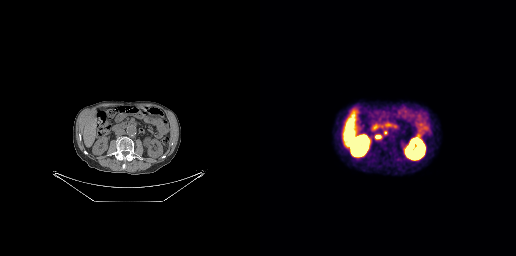
modality: PSMA PET/CT | tracer: 68Ga-PSMA | view: axial
Coordinates are pixels of the whole 516×256 image, on the PET (right) panel. PSMA-avid tumor lesion bounding box (x1, y1, x2, y2): x1=376 y1=134 x2=381 y2=139.